Two-panel axial: CT | PSMA PET, 18F-PSMA tracer. Acquired on Siemens Biograph mCT Flow 20. Slice position z = -600 mm.
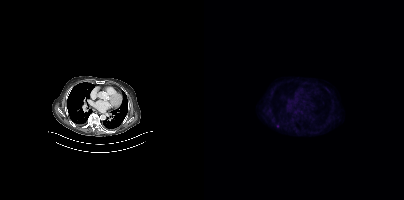
Coordinates are pixels of the whole 404×200 image, on the PET (right) panel. Small PSMA-avid focus (2 to 4 PET voxels across) near (center x, center y): (277, 126).